modality: PSMA PET/CT | tracer: [18F]PSMA-1007 | view: axial
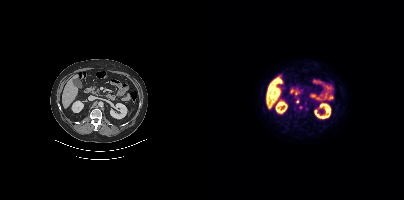
Coordinates are pixels of the whole 404×200 image, on the PET (right) panel. PSMA-avid tumor lesion bounding box (x1, y1, x2, y2): x1=296 y1=100 x2=298 y2=104. Small PSMA-avid foci (2 to 4 PET voxels across) near (center x, center y): (300, 107) / (307, 108).